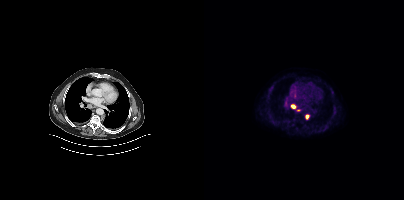
Coordinates are pixels of the whole 404×200 image, on the PET (right) panel. PSMA-avid tumor lesion bounding box (x0, y0)-(x1, y1): (291, 105)-(295, 108). Small PSMA-avid focus (2 to 4 PET voxels across) near (center x, center y): (307, 116). Two-panel axial: CT | PSMA PET, 18F-PSMA tracer. PET matrix 200×200, 4.1 mm in-plane voxel size.